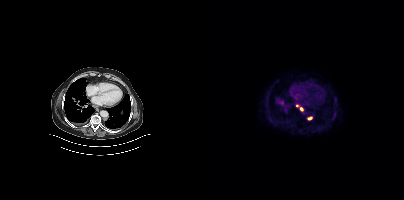
Coordinates are pixels of the whole 404×200 image, on the PET (right) panel. Small PSMA-avid foci (2 to 4 PET voxels across) near (center x, center y): (309, 118) / (301, 109) / (297, 105).